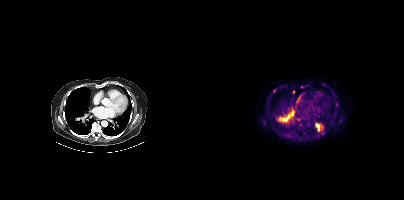
{"modality":"PSMA PET/CT","view":"axial","tracer":"18F","image_size":[404,200],"boxes_on":"pet_panel","coord_format":"x0,y0,x1,y1","partial":true,"lesion_bboxes":[[277,116,290,121],[316,124,323,131],[290,111,294,115],[300,86,304,88]],"small_foci_centers":[[274,90]]}